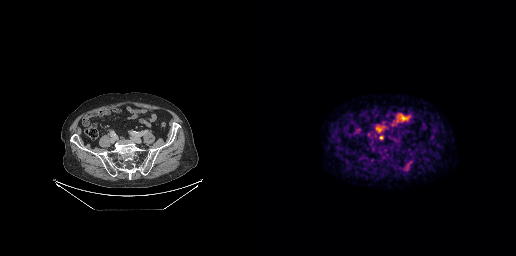
Paired axial CT (left) and PSMA PET (right), 18F tracer. Acquired on GE Discovery 690. Coordinates are pixels of the whole 516×256 image, on the PET (right) panel. Small PSMA-avid focus (2 to 4 PET voxels across) near (center x, center y): (381, 137).